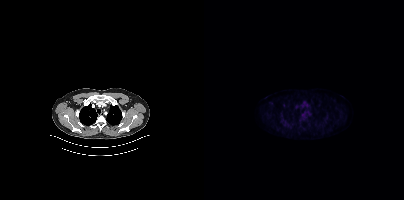
modality: PSMA PET/CT | tracer: [18F]PSMA-1007 | view: axial
No PSMA-avid tumor lesions on this slice.